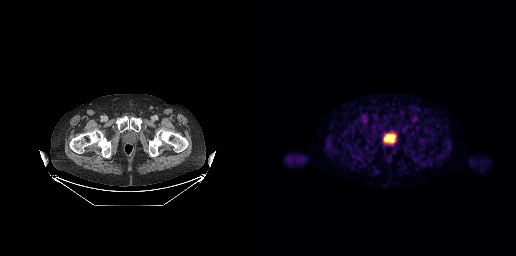
Findings: No tumor lesions annotated on this slice.
- Left: CT. Right: PSMA PET, same axial level, 18F-PSMA tracer
- acquired on GE Discovery 690
- PET matrix 256×256, 2.7 mm in-plane voxel size